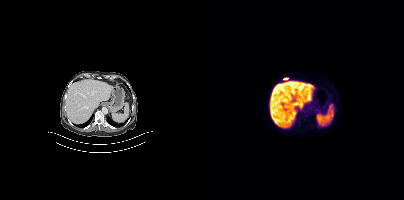
modality: PSMA PET/CT | tracer: 18F | view: axial
Coordinates are pixels of the whole 404×200 image, on the PET (right) panel. PSMA-avid tumor lesion bounding box (x0,y0,x1,y1): [283,78,288,79].